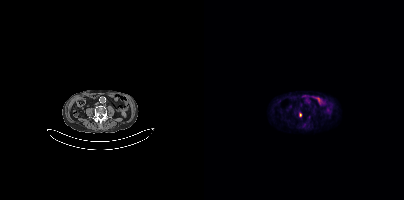
- Two-panel axial: CT | PSMA PET, 18F-PSMA tracer
- slice position z = -814 mm
Findings: Coordinates are pixels of the whole 404×200 image, on the PET (right) panel. Small PSMA-avid focus (2 to 4 PET voxels across) near (center x, center y): (300, 114).